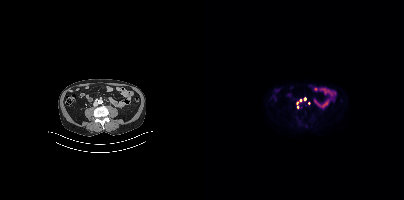
Coordinates are pixels of the whole 404×200 image, on the PET (right) panel. (showing 1 of 5 foci) Small PSMA-avid focus (2 to 4 PET voxels across) near (center x, center y): (304, 98). Left: CT. Right: PSMA PET, same axial level, 18F-PSMA tracer. Acquired on Siemens Biograph mCT Flow 20. Slice 158 of 421. PET matrix 200×200, 4.1 mm in-plane voxel size.